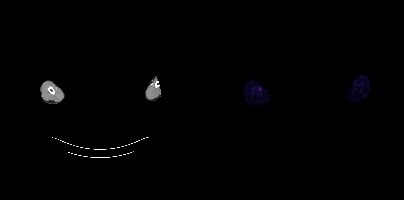
deidentification: head region blanked (face removed) | modality: PSMA PET/CT | tracer: [18F]PSMA-1007 | view: axial | PET matrix: 200×200
This slice has no annotated PSMA-avid lesion.